modality: PSMA PET/CT | tracer: 18F-PSMA | view: axial | PET matrix: 200×200
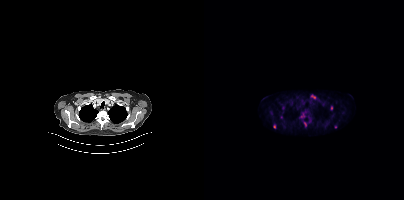
Coordinates are pixels of the whole 404×200 image, on the PET (right) panel. (showing 5 of 6 foci) Small PSMA-avid foci (2 to 4 PET voxels across) near (center x, center y): (331, 107), (274, 126), (314, 97), (305, 124), (335, 126).